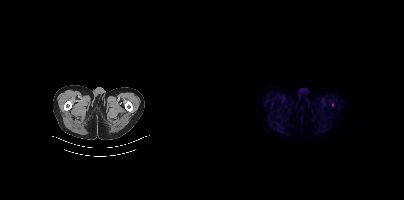
Negative for PSMA-avid disease on this slice.
modality: PSMA PET/CT | tracer: [18F]PSMA-1007 | view: axial | PET matrix: 200×200